Left: CT. Right: PSMA PET, same axial level, [18F]PSMA-1007 tracer. Acquired on Siemens Biograph mCT Flow 20. Slice position z = -1006 mm.
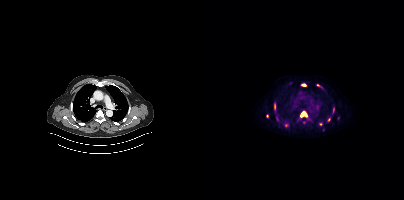
Coordinates are pixels of the whole 404×200 image, on the PET (right) panel. PSMA-avid tumor lesion bounding boxes (x0, y0)-(x1, y1): (300, 111)-(306, 116); (274, 104)-(275, 109); (333, 107)-(334, 112). Small PSMA-avid foci (2 to 4 PET voxels across) near (center x, center y): (303, 85); (304, 122); (286, 125); (329, 119); (318, 85); (267, 116); (320, 124).